Two-panel axial: CT | PSMA PET, 18F-PSMA tracer. PET matrix 256×256, 2.7 mm in-plane voxel size.
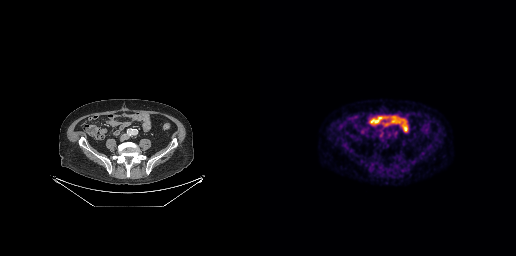
Coordinates are pixels of the whole 516×256 image, on the PET (right) panel. Small PSMA-avid focus (2 to 4 PET voxels across) near (center x, center y): (381, 132).